- Paired axial CT (left) and PSMA PET (right), 68Ga tracer
- acquired on Siemens Biograph mCT Flow 20
- slice 131 of 403
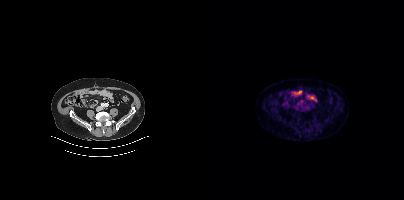
Findings: Only PSMA-avid lesion pieces thinner than 2 PET voxels on this slice (not listed).